Two-panel axial: CT | PSMA PET, [18F]PSMA-1007 tracer. Acquired on Siemens Biograph mCT Flow 20. An anonymization step blacked out a rectangle over the head in this scan.
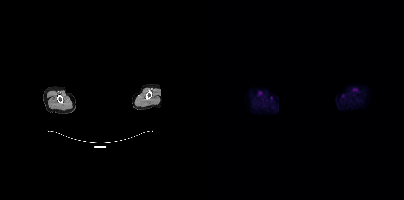
No tumor lesions annotated on this slice.